- Paired axial CT (left) and PSMA PET (right), 18F tracer
- acquired on Siemens Biograph mCT Flow 20
- slice 102 of 429
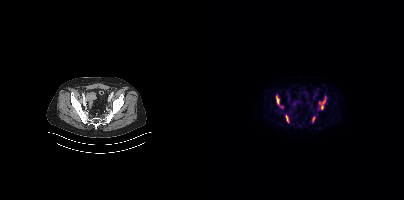
Findings: Coordinates are pixels of the whole 404×200 image, on the PET (right) panel. PSMA-avid tumor lesion bounding boxes (x1, y1, x2, y2): x1=319 y1=97 x2=325 y2=109; x1=276 y1=95 x2=279 y2=103; x1=286 y1=115 x2=288 y2=122; x1=313 y1=117 x2=314 y2=121.